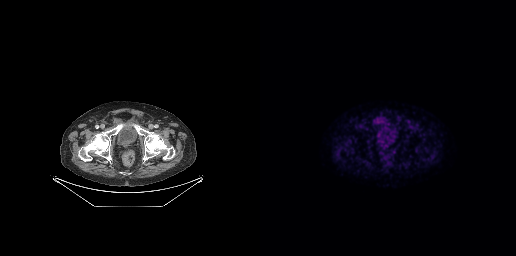
Technique: Two-panel axial: CT | PSMA PET, [18F]PSMA-1007 tracer. acquired on GE Discovery 690. PET matrix 256×256, 2.7 mm in-plane voxel size.
Findings: No PSMA-avid tumor lesions on this slice.